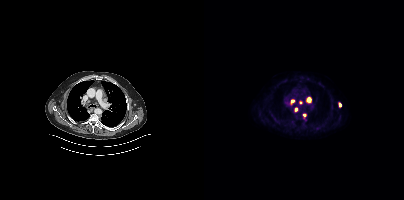
{"image_size":[404,200],"boxes_on":"pet_panel","coord_format":"x0,y0,x1,y1","lesion_bboxes":[[306,97,311,102],[290,99,294,104],[294,107,297,111]],"small_foci_centers":[[304,115],[340,104],[300,102]],"modality":"PSMA PET/CT","view":"axial","tracer":"[18F]PSMA-1007"}